modality: PSMA PET/CT | tracer: 18F-PSMA | view: axial
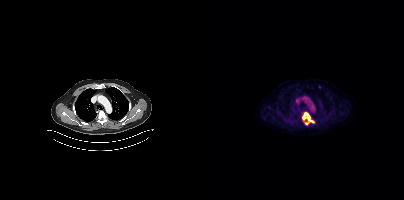
Coordinates are pixels of the whole 404×200 image, on the PET (right) panel. PSMA-avid tumor lesion bounding box (x0, y0)-(x1, y1): (302, 112)-(314, 124). Small PSMA-avid focus (2 to 4 PET voxels across) near (center x, center y): (319, 85).